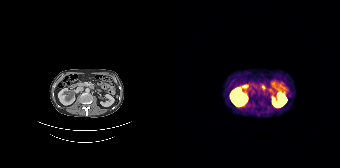
Negative for PSMA-avid disease on this slice.